modality: PSMA PET/CT | tracer: 18F-PSMA | view: axial | PET matrix: 200×200
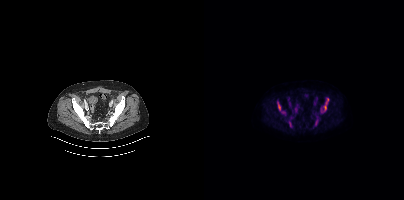
Coordinates are pixels of the whole 404×200 image, on the PET (right) panel. (showing 4 of 5 foci) PSMA-avid tumor lesion bounding boxes (x0,y0,x1,y1): [324,98,328,110], [277,102,280,110], [281,111,285,113]. Small PSMA-avid focus (2 to 4 PET voxels across) near (center x, center y): (289, 122).